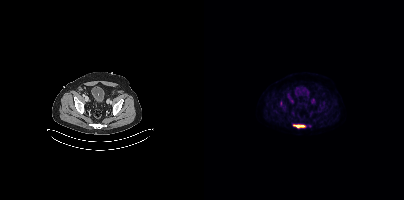
{"modality":"PSMA PET/CT","view":"axial","tracer":"18F","image_size":[404,200],"boxes_on":"pet_panel","coord_format":"x0,y0,x1,y1","lesion_bboxes":[[293,124,305,128]]}